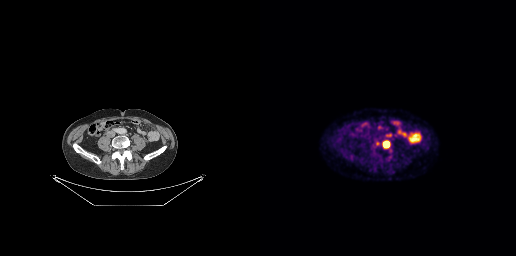
modality: PSMA PET/CT | tracer: [18F]PSMA-1007 | view: axial | PET matrix: 256×256
Coordinates are pixels of the whole 516×256 image, on the PET (right) panel. PSMA-avid tumor lesion bounding boxes (x0, y0)-(x1, y1): (382, 140)-(390, 148) / (386, 133)-(390, 137) / (375, 141)-(379, 145).